Two-panel axial: CT | PSMA PET, [18F]PSMA-1007 tracer. PET matrix 168×168, 4.1 mm in-plane voxel size.
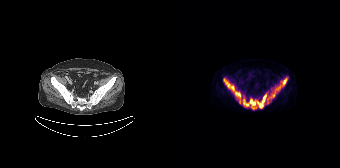
Coordinates are pixels of the whole 340×168 image, on the PET (right) panel. PSMA-avid tumor lesion bounding boxes (x0,y0,x1,y1): [243,93,266,109]; [267,78,287,103]; [224,78,241,103].